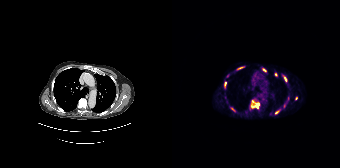
Paired axial CT (left) and PSMA PET (right), [68Ga]Ga-PSMA-11 tracer. Coordinates are pixels of the whole 340×168 image, on the PET (right) panel. (showing 8 of 11 foci) PSMA-avid tumor lesion bounding boxes (x0,y0,x1,y1): [251,100,259,108]; [224,82,226,87]; [284,77,286,81]; [239,67,243,68]. Small PSMA-avid foci (2 to 4 PET voxels across) near (center x, center y): (276, 112); (275, 74); (232, 109); (264, 70).